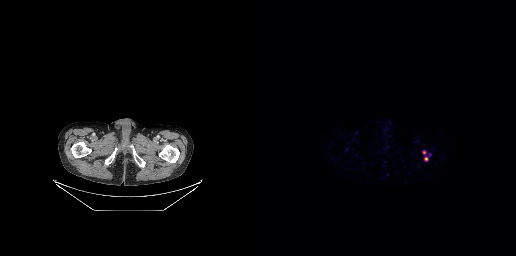
Coordinates are pixels of the whole 516×256 image, on the PET (right) panel. Small PSMA-avid foci (2 to 4 PET voxels across) near (center x, center y): (426, 158) / (424, 152).